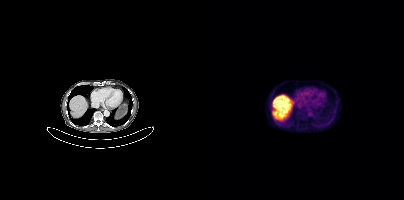
- Left: CT. Right: PSMA PET, same axial level, 18F tracer
Findings: No tumor lesions annotated on this slice.